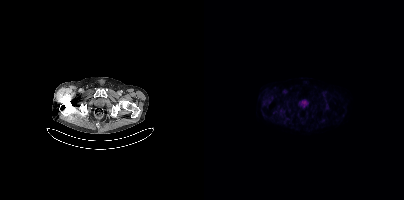
- Paired axial CT (left) and PSMA PET (right), 18F tracer
Findings: No tumor lesions annotated on this slice.